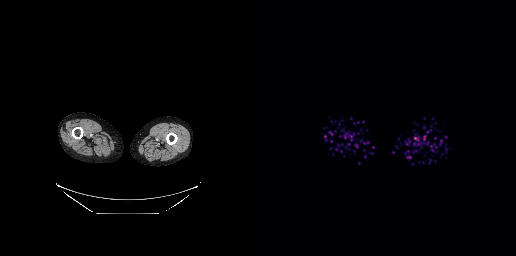
This slice has no annotated PSMA-avid lesion.